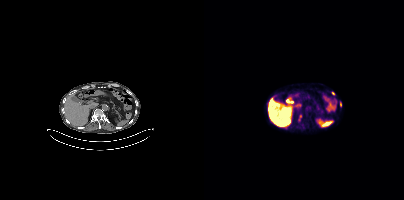
Coordinates are pixels of the whole 404×200 image, on the PET (right) panel. PSMA-avid tumor lesion bounding boxes:
| # | x0 | y0 | x1 | y1 |
|---|---|---|---|---|
| 1 | 298 | 115 | 301 | 121 |
| 2 | 340 | 102 | 341 | 106 |
Small PSMA-avid focus (2 to 4 PET voxels across) near (center x, center y): (333, 93).
Left: CT. Right: PSMA PET, same axial level, 18F-PSMA tracer. Slice position z = -686 mm. PET matrix 200×200, 4.1 mm in-plane voxel size.